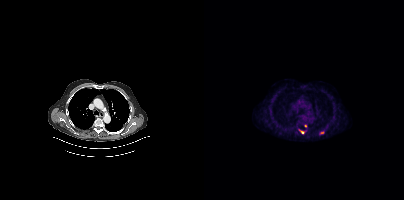
{"modality":"PSMA PET/CT","view":"axial","tracer":"18F","image_size":[404,200],"boxes_on":"pet_panel","coord_format":"x0,y0,x1,y1","lesion_bboxes":[[299,129,304,133],[320,131,324,134]],"small_foci_centers":[[305,125]]}